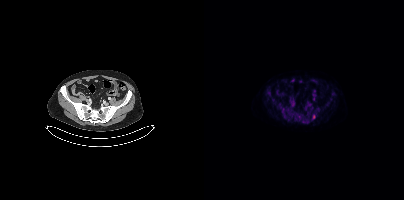
Coordinates are pixels of the whole 404×200 image, on the PET (right) panel. Small PSMA-avid focus (2 to 4 PET voxels across) near (center x, center y): (314, 116). Paired axial CT (left) and PSMA PET (right), 18F-PSMA tracer. Acquired on Siemens Biograph mCT Flow 20. Slice position z = -1457 mm.